Left: CT. Right: PSMA PET, same axial level, [18F]PSMA-1007 tracer. Slice position z = -922 mm.
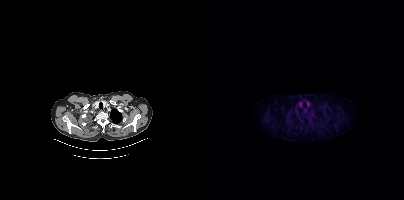
No tumor lesions annotated on this slice.